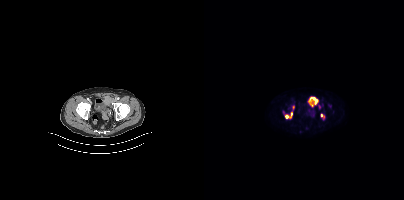
Coordinates are pixels of the whole 404×200 image, on the PET (right) panel. PSMA-avid tumor lesion bounding boxes:
| # | x0 | y0 | x1 | y1 |
|---|---|---|---|---|
| 1 | 309 | 97 | 317 | 106 |
| 2 | 321 | 114 | 324 | 118 |
| 3 | 290 | 111 | 292 | 117 |
Small PSMA-avid foci (2 to 4 PET voxels across) near (center x, center y): (286, 116); (293, 107).
Paired axial CT (left) and PSMA PET (right), 18F-PSMA tracer. Slice 65 of 403.